Paired axial CT (left) and PSMA PET (right), 18F tracer. Acquired on Siemens Biograph mCT Flow 20. Slice 11 of 425.
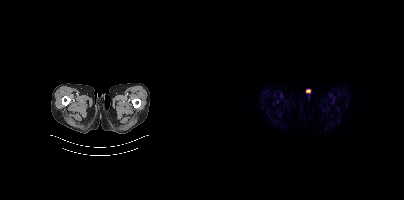
Negative for PSMA-avid disease on this slice.